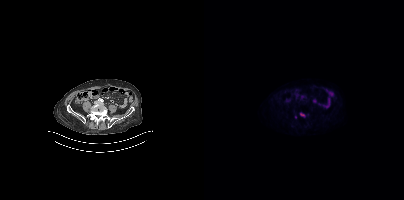
{"modality":"PSMA PET/CT","view":"axial","tracer":"18F","image_size":[404,200],"boxes_on":"pet_panel","coord_format":"x0,y0,x1,y1","partial":true,"lesion_bboxes":[[300,113,304,116]]}